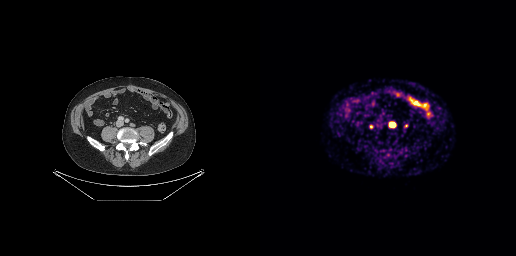
Coordinates are pixels of the whole 516×256 image, on the PET (right) panel. PSMA-avid tumor lesion bounding box (x0,y0,x1,y1): [389,122,395,127].